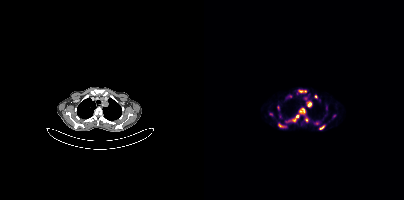
Coordinates are pixels of the whole 404×200 image, on the PET (right) panel. PSMA-avid tumor lesion bounding boxes (partial; 2 more foci not listed):
| # | x0 | y0 | x1 | y1 |
|---|---|---|---|---|
| 1 | 299 | 90 | 306 | 92 |
| 2 | 307 | 101 | 311 | 106 |
| 3 | 292 | 115 | 298 | 121 |
| 4 | 300 | 108 | 304 | 112 |
| 5 | 320 | 125 | 324 | 129 |
| 6 | 278 | 124 | 283 | 127 |
Small PSMA-avid foci (2 to 4 PET voxels across) near (center x, center y): (316, 96); (278, 107); (271, 114); (306, 119); (290, 96).
Two-panel axial: CT | PSMA PET, 68Ga tracer. Acquired on Siemens Biograph mCT Flow 20. Slice position z = -603 mm.